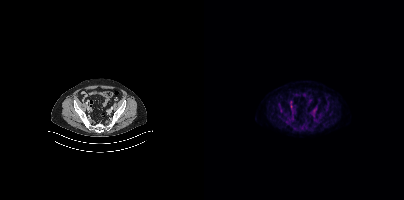
Coordinates are pixels of the whole 404×200 image, on the PET (right) panel. Small PSMA-avid foci (2 to 4 PET voxels across) near (center x, center y): (291, 105) | (280, 110).